Technique: Two-panel axial: CT | PSMA PET, 18F-PSMA tracer. acquired on Siemens Biograph mCT Flow 20. slice 161 of 401. PET matrix 200×200, 4.1 mm in-plane voxel size.
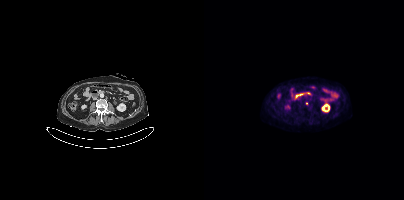
Findings: Coordinates are pixels of the whole 404×200 image, on the PET (right) panel. Small PSMA-avid focus (2 to 4 PET voxels across) near (center x, center y): (306, 103).